- an anonymization step blacked out a rectangle in this scan
- Left: CT. Right: PSMA PET, same axial level, 18F tracer
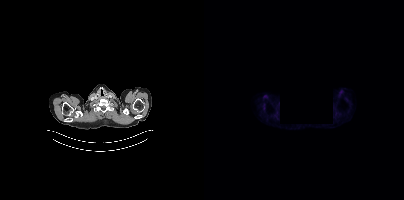
Findings: This slice has no annotated PSMA-avid lesion.